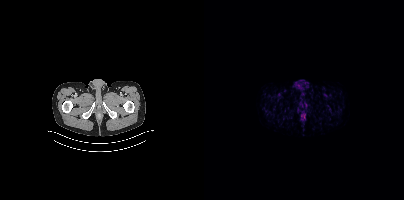
Technique: Left: CT. Right: PSMA PET, same axial level, 68Ga tracer. acquired on Siemens Biograph mCT Flow 20. slice position z = -1558 mm.
Findings: No tumor lesions annotated on this slice.